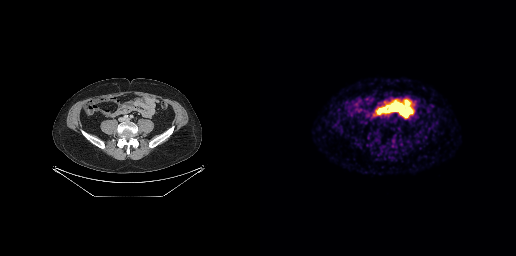
Technique: Left: CT. Right: PSMA PET, same axial level, [68Ga]Ga-PSMA-11 tracer.
Findings: Negative for PSMA-avid disease on this slice.